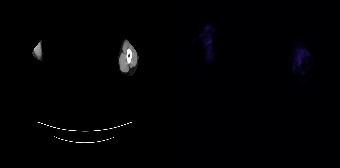
An anonymization step blacked out a rectangle over the head in this scan.
No tumor lesions annotated on this slice.